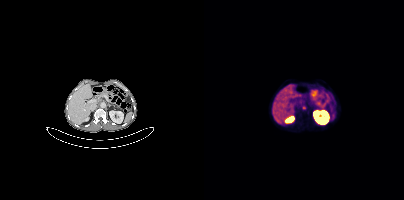
Left: CT. Right: PSMA PET, same axial level, [68Ga]Ga-PSMA-11 tracer. Slice 194 of 409. PET matrix 200×200, 4.1 mm in-plane voxel size. Coordinates are pixels of the whole 404×200 image, on the PET (right) panel. Small PSMA-avid focus (2 to 4 PET voxels across) near (center x, center y): (303, 107).